Paired axial CT (left) and PSMA PET (right), 18F tracer. Slice position z = -660 mm.
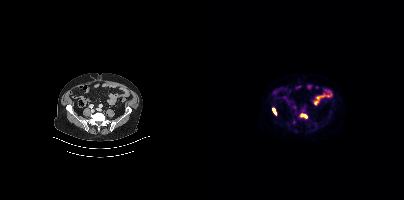
Coordinates are pixels of the whole 404×200 image, on the PET (right) panel. PSMA-avid tumor lesion bounding boxes (x0, y0)-(x1, y1): (300, 113)-(307, 118); (272, 108)-(276, 114).